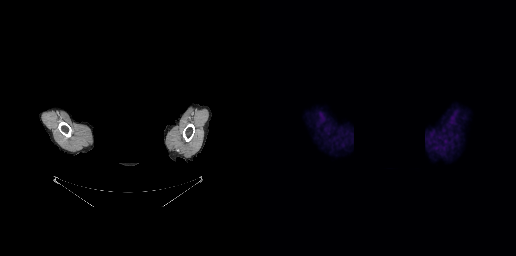
A rectangle over the head was blacked out to remove identifiable facial features. Left: CT. Right: PSMA PET, same axial level, [18F]PSMA-1007 tracer. Acquired on GE Discovery 690. This slice has no annotated PSMA-avid lesion.